Left: CT. Right: PSMA PET, same axial level, [18F]PSMA-1007 tracer. PET matrix 168×168, 4.1 mm in-plane voxel size.
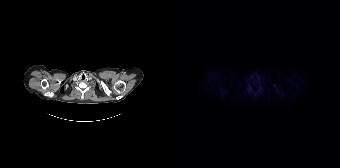
This slice has no annotated PSMA-avid lesion.